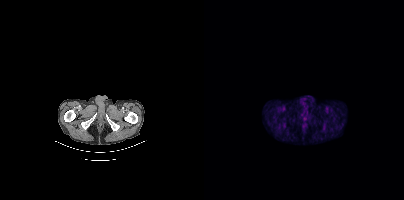
Technique: Left: CT. Right: PSMA PET, same axial level, 18F tracer.
Findings: Negative for PSMA-avid disease on this slice.